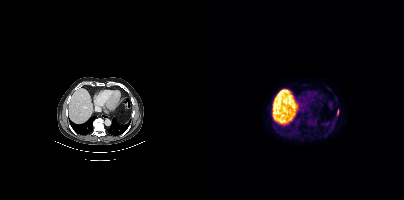
Paired axial CT (left) and PSMA PET (right), 18F tracer. Acquired on Siemens Biograph mCT Flow 20.
Coordinates are pixels of the whole 404×200 image, on the PET (right) panel. PSMA-avid tumor lesion bounding boxes:
| # | x0 | y0 | x1 | y1 |
|---|---|---|---|---|
| 1 | 337 | 110 | 338 | 114 |